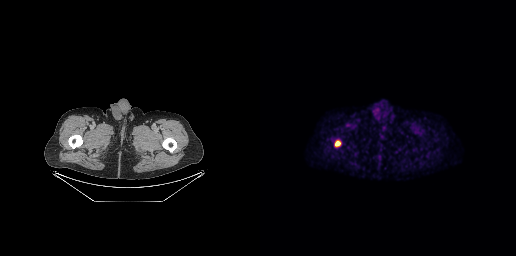
Coordinates are pixels of the whole 516×256 image, on the PET (right) panel. PSMA-avid tumor lesion bounding box (x0,y0,x1,y1): [335,141,340,146].